Technique: Paired axial CT (left) and PSMA PET (right), 18F tracer. acquired on Siemens Biograph mCT Flow 20. slice 265 of 387.
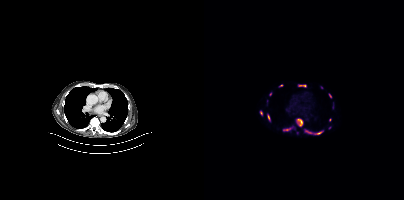
Findings: Coordinates are pixels of the whole 404×200 image, on the PET (right) panel. (showing 12 of 13 foci) PSMA-avid tumor lesion bounding boxes (x0,y0,x1,y1): [297,119,302,126]; [283,127,292,130]; [298,84,306,87]; [317,130,323,134]; [305,129,311,133]; [267,114,269,119]. Small PSMA-avid foci (2 to 4 PET voxels across) near (center x, center y): (261, 112); (280, 85); (330, 95); (330, 120); (270, 94); (329, 127).